modality: PSMA PET/CT | tracer: 18F-PSMA | view: axial
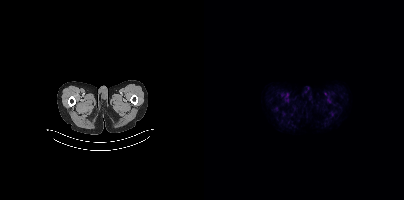
Negative for PSMA-avid disease on this slice.